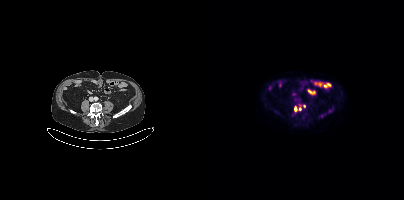
{"modality":"PSMA PET/CT","view":"axial","tracer":"18F","image_size":[404,200],"boxes_on":"pet_panel","coord_format":"x0,y0,x1,y1","lesion_bboxes":[[294,107,296,113]],"small_foci_centers":[[300,109],[304,106]]}